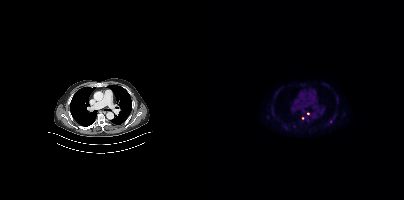
Paired axial CT (left) and PSMA PET (right), 18F tracer. Slice 299 of 421. PET matrix 200×200, 4.1 mm in-plane voxel size. Only PSMA-avid lesion pieces thinner than 2 PET voxels on this slice (not listed).